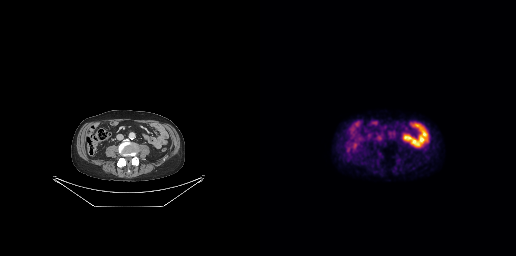
- Paired axial CT (left) and PSMA PET (right), [18F]PSMA-1007 tracer
Findings: No tumor lesions annotated on this slice.